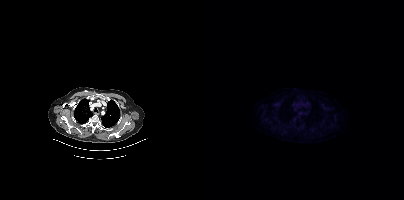
{"modality":"PSMA PET/CT","view":"axial","tracer":"[18F]PSMA-1007","image_size":[404,200],"boxes_on":"pet_panel","coord_format":"x0,y0,x1,y1","psma_avid_lesions":false}